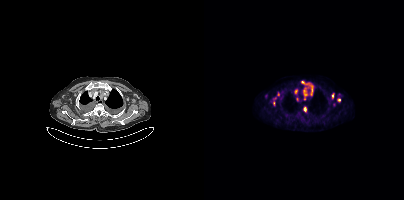
Coordinates are pixels of the whole 404×200 image, on the PET (right) panel. PSMA-avid tumor lesion bounding boxes (partial; 2 more foci not listed):
| # | x0 | y0 | x1 | y1 |
|---|---|---|---|---|
| 1 | 301 | 81 | 313 | 95 |
| 2 | 303 | 87 | 307 | 96 |
| 3 | 273 | 97 | 276 | 106 |
| 4 | 303 | 107 | 306 | 111 |
Small PSMA-avid foci (2 to 4 PET voxels across) near (center x, center y): (338, 99); (296, 91); (332, 95); (278, 94); (304, 98).
Left: CT. Right: PSMA PET, same axial level, 18F-PSMA tracer.